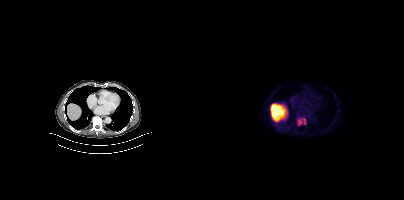
Paired axial CT (left) and PSMA PET (right), 18F tracer. PET matrix 200×200, 4.1 mm in-plane voxel size. Coordinates are pixels of the whole 404×200 image, on the PET (right) panel. PSMA-avid tumor lesion bounding box (x0,y0,x1,y1): [297,118,306,125].